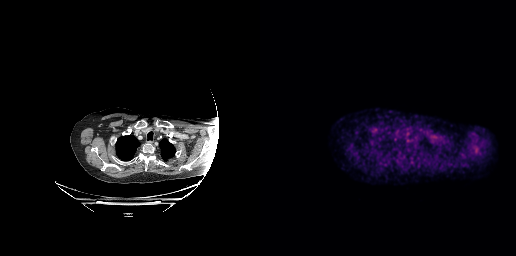
This slice has no annotated PSMA-avid lesion.